Technique: Left: CT. Right: PSMA PET, same axial level, [18F]PSMA-1007 tracer. PET matrix 200×200, 4.1 mm in-plane voxel size.
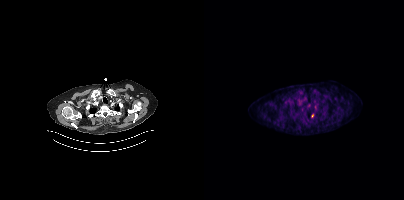
Findings: Coordinates are pixels of the whole 404×200 image, on the PET (right) panel. Small PSMA-avid focus (2 to 4 PET voxels across) near (center x, center y): (312, 115).